- Left: CT. Right: PSMA PET, same axial level, [18F]PSMA-1007 tracer
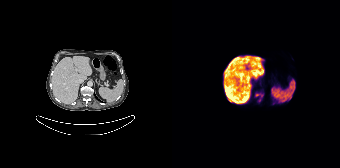
Findings: Coordinates are pixels of the whole 340×168 image, on the PET (right) panel. PSMA-avid tumor lesion bounding box (x0, y0)-(x1, y1): (255, 93)-(263, 101).